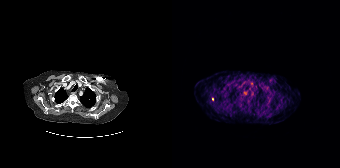
{"modality":"PSMA PET/CT","view":"axial","tracer":"68Ga-PSMA","image_size":[340,168],"boxes_on":"pet_panel","coord_format":"x0,y0,x1,y1","lesion_bboxes":[],"small_foci_centers":[[212,99]]}